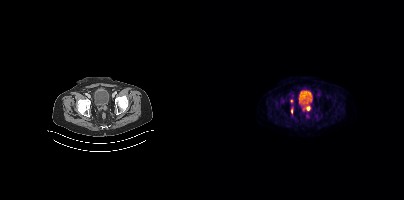
Findings: Coordinates are pixels of the whole 404×200 image, on the PET (right) panel. PSMA-avid tumor lesion bounding boxes (x0, y0)-(x1, y1): (306, 106)-(310, 110) / (291, 109)-(292, 113). Small PSMA-avid foci (2 to 4 PET voxels across) near (center x, center y): (303, 109) / (291, 101).
- Two-panel axial: CT | PSMA PET, [18F]PSMA-1007 tracer
- slice position z = -1426 mm
- PET matrix 200×200, 4.1 mm in-plane voxel size